modality: PSMA PET/CT | tracer: 18F | view: axial
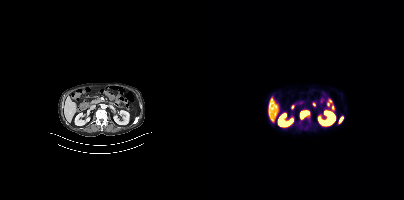
Coordinates are pixels of the whole 404×200 image, on the PET (right) panel. PSMA-avid tumor lesion bounding boxes (x0, y0)-(x1, y1): (300, 111)-(309, 119); (339, 116)-(343, 123); (306, 117)-(310, 121).